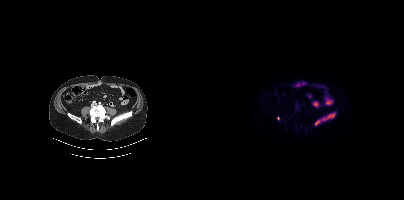
Coordinates are pixels of the whole 404×200 image, on the PET (right) panel. (showing 2 of 3 foci) PSMA-avid tumor lesion bounding boxes (x0,y0,x1,y1): [324,113,335,119]; [315,120,320,124].